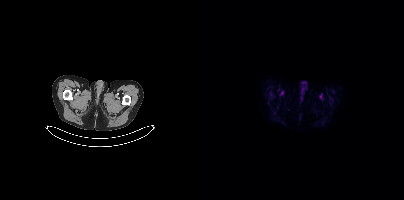
Two-panel axial: CT | PSMA PET, 18F tracer. Acquired on Siemens Biograph mCT Flow 20. Slice 31 of 431. PET matrix 200×200, 4.1 mm in-plane voxel size. No PSMA-avid tumor lesions on this slice.